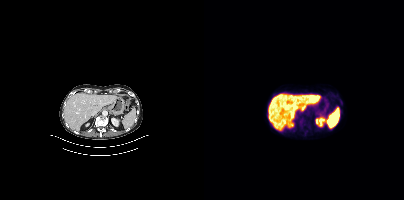
This slice has no annotated PSMA-avid lesion.
modality: PSMA PET/CT | tracer: 18F | view: axial | PET matrix: 200×200